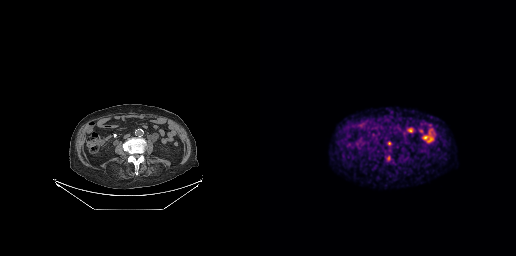
{"modality":"PSMA PET/CT","view":"axial","tracer":"18F","image_size":[516,256],"boxes_on":"pet_panel","coord_format":"x0,y0,x1,y1","partial":true,"lesion_bboxes":[]}